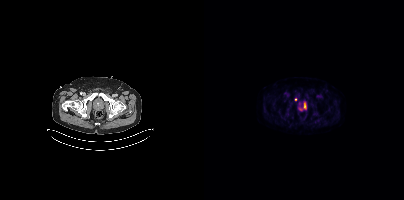
{"modality":"PSMA PET/CT","view":"axial","tracer":"18F","image_size":[404,200],"boxes_on":"pet_panel","coord_format":"x0,y0,x1,y1","lesion_bboxes":[],"small_foci_centers":[[295,99]]}